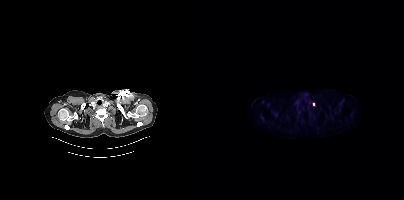
{"image_size":[404,200],"boxes_on":"pet_panel","coord_format":"x0,y0,x1,y1","lesion_bboxes":[],"small_foci_centers":[[313,104]],"modality":"PSMA PET/CT","view":"axial","tracer":"18F"}